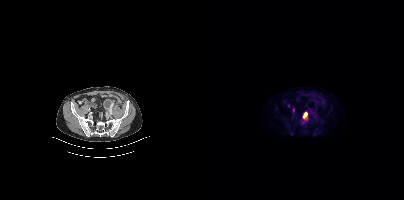
{"image_size":[404,200],"boxes_on":"pet_panel","coord_format":"x0,y0,x1,y1","lesion_bboxes":[[303,112,307,119]],"modality":"PSMA PET/CT","view":"axial","tracer":"18F-PSMA"}